modality: PSMA PET/CT | tracer: 18F-PSMA | view: axial
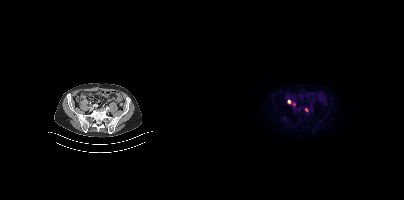
Coordinates are pixels of the whole 404×200 image, on the PET (right) panel. Small PSMA-avid foci (2 to 4 PET voxels across) near (center x, center y): (289, 101); (294, 104); (306, 109).